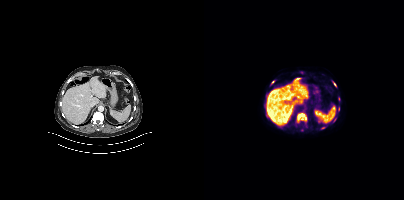
- Left: CT. Right: PSMA PET, same axial level, 18F tracer
- acquired on Siemens Biograph mCT Flow 20
Findings: Coordinates are pixels of the whole 404×200 image, on the PET (right) panel. (showing 6 of 10 foci) PSMA-avid tumor lesion bounding boxes (x1, y1, x2, y2): x1=298 y1=114 x2=304 y2=119; x1=321 y1=127 x2=325 y2=129; x1=333 y1=118 x2=336 y2=122; x1=338 y1=107 x2=339 y2=111. Small PSMA-avid foci (2 to 4 PET voxels across) near (center x, center y): (273, 82); (334, 84).